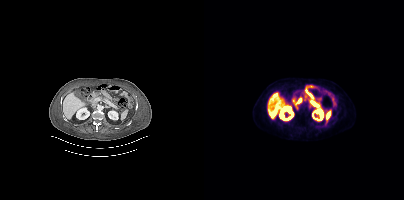
No PSMA-avid tumor lesions on this slice.
modality: PSMA PET/CT | tracer: 18F | view: axial